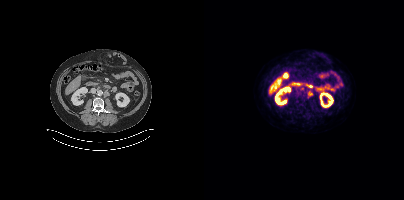
Findings: Coordinates are pixels of the whole 404×200 image, on the PET (right) panel. PSMA-avid tumor lesion bounding boxes (x0, y0)-(x1, y1): (308, 90)-(312, 94) | (306, 96)-(310, 99). Small PSMA-avid focus (2 to 4 PET voxels across) near (center x, center y): (297, 95).
- Two-panel axial: CT | PSMA PET, [18F]PSMA-1007 tracer
- PET matrix 200×200, 4.1 mm in-plane voxel size